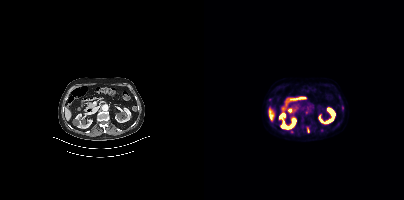
Coordinates are pixels of the whole 404×200 image, on the PET (right) panel. PSMA-avid tumor lesion bounding box (x0,y0,x1,y1): [307,127,309,132]. Small PSMA-avid foci (2 to 4 PET voxels across) near (center x, center y): (291, 132) (342, 107) (321, 130).